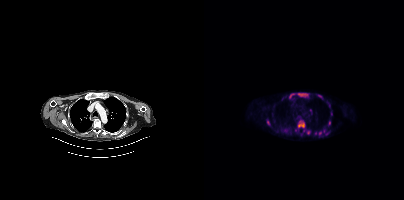
{"modality":"PSMA PET/CT","view":"axial","tracer":"18F-PSMA","image_size":[404,200],"boxes_on":"pet_panel","coord_format":"x0,y0,x1,y1","partial":true,"lesion_bboxes":[[298,119,305,128],[297,93,308,97],[289,93,293,99],[318,131,321,135],[309,109,312,114],[328,121,330,125],[318,95,322,97]],"small_foci_centers":[[308,132],[268,122],[331,113],[324,131],[326,134],[282,98]]}